Left: CT. Right: PSMA PET, same axial level, [18F]PSMA-1007 tracer. Slice position z = -584 mm. PET matrix 200×200, 4.1 mm in-plane voxel size.
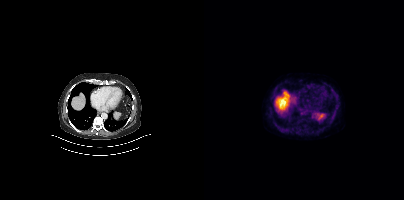
No PSMA-avid tumor lesions on this slice.